Two-panel axial: CT | PSMA PET, [18F]PSMA-1007 tracer. Acquired on Siemens Biograph mCT Flow 20. Slice 148 of 423. PET matrix 200×200, 4.1 mm in-plane voxel size.
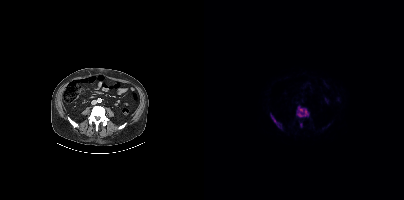
Coordinates are pixels of the whole 404×200 image, on the PET (right) panel. (showing 3 of 4 foci) PSMA-avid tumor lesion bounding boxes (x0, y0)-(x1, y1): (296, 106)-(308, 117); (272, 117)-(282, 129). Small PSMA-avid focus (2 to 4 PET voxels across) near (center x, center y): (300, 124).